modality: PSMA PET/CT | tracer: 18F | view: axial
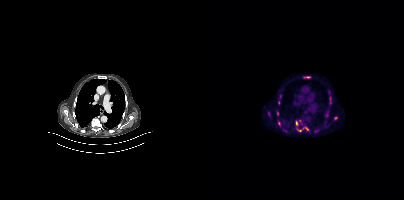
Coordinates are pixels of the whole 404×200 image, on the PET (right) panel. (showing 6 of 8 foci) PSMA-avid tumor lesion bounding boxes (x0, y0)-(x1, y1): (295, 119)-(309, 132) | (278, 121)-(280, 126) | (268, 112)-(270, 116) | (304, 76)-(310, 78). Small PSMA-avid foci (2 to 4 PET voxels across) near (center x, center y): (335, 118) | (277, 113).